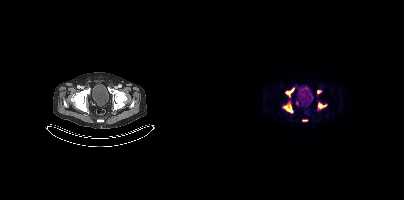
Coordinates are pixels of the whole 404×200 image, on the PET (right) panel. (showing 5 of 6 foci) PSMA-avid tumor lesion bounding boxes (x0, y0)-(x1, y1): (283, 103)-(292, 112); (286, 87)-(294, 96); (318, 103)-(325, 108). Small PSMA-avid foci (2 to 4 PET voxels across) near (center x, center y): (297, 102); (318, 91).